Left: CT. Right: PSMA PET, same axial level, 18F-PSMA tracer.
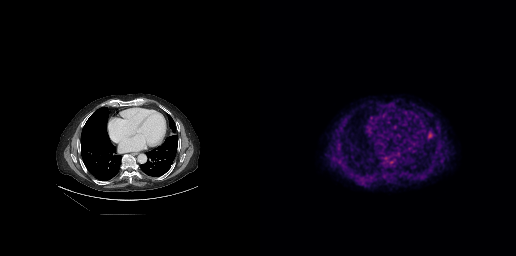
Coordinates are pixels of the whole 516×256 image, on the PET (right) panel. PSMA-avid tumor lesion bounding boxes:
| # | x0 | y0 | x1 | y1 |
|---|---|---|---|---|
| 1 | 371 | 173 | 377 | 180 |